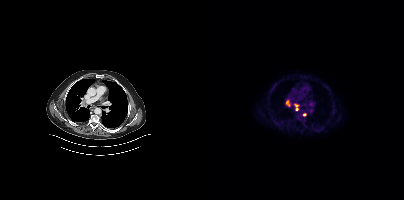
{"modality":"PSMA PET/CT","view":"axial","tracer":"[18F]PSMA-1007","image_size":[404,200],"boxes_on":"pet_panel","coord_format":"x0,y0,x1,y1","lesion_bboxes":[[294,104,298,110],[286,100,289,106]],"small_foci_centers":[[304,114]]}